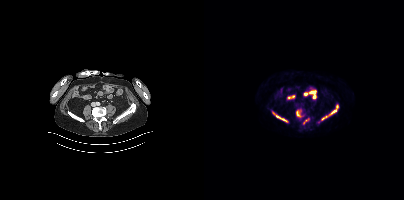
{"modality":"PSMA PET/CT","view":"axial","tracer":"[18F]PSMA-1007","image_size":[404,200],"boxes_on":"pet_panel","coord_format":"x0,y0,x1,y1","partial":true,"lesion_bboxes":[[322,110,336,119],[275,115,286,121],[303,118,309,124],[297,111,299,115]]}